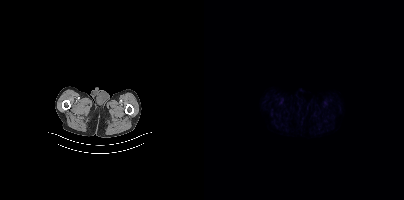
Two-panel axial: CT | PSMA PET, [18F]PSMA-1007 tracer. Slice position z = -1032 mm. No PSMA-avid tumor lesions on this slice.